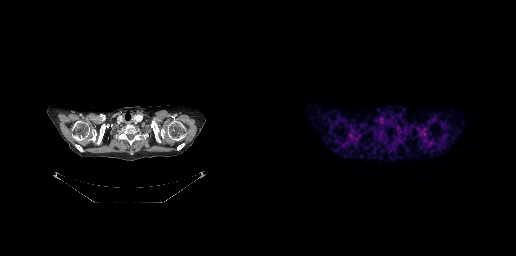
modality: PSMA PET/CT | tracer: 68Ga-PSMA | view: axial
No tumor lesions annotated on this slice.